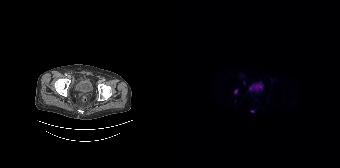
Coordinates are pixels of the whole 340×168 image, on the PET (right) panel. PSMA-avid tumor lesion bounding boxes (partial; 1 more focus not listed):
| # | x0 | y0 | x1 | y1 |
|---|---|---|---|---|
| 1 | 234 | 89 | 237 | 94 |
Small PSMA-avid focus (2 to 4 PET voxels across) near (center x, center y): (252, 111).
Two-panel axial: CT | PSMA PET, [18F]PSMA-1007 tracer. Acquired on Siemens Biograph 64-4R TruePoint.